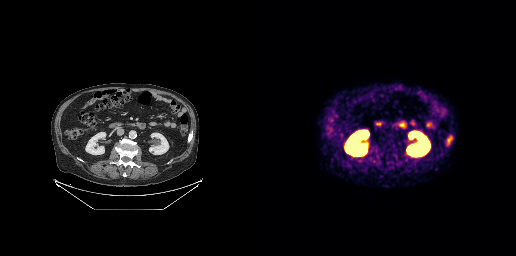
Findings: No tumor lesions annotated on this slice.
- Left: CT. Right: PSMA PET, same axial level, 68Ga tracer
- acquired on GE Discovery 690
- slice position z = -571 mm
- PET matrix 256×256, 2.7 mm in-plane voxel size